modality: PSMA PET/CT | tracer: [18F]PSMA-1007 | view: axial
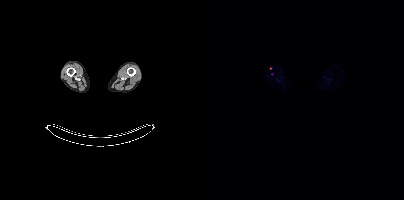
Coordinates are pixels of the whole 404×200 image, on the PET (right) panel. (showing 1 of 2 foci) Small PSMA-avid focus (2 to 4 PET voxels across) near (center x, center y): (271, 73).